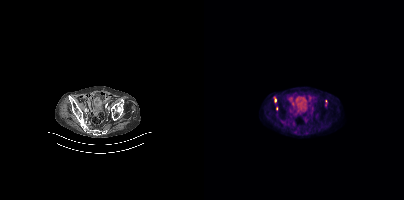
Technique: Left: CT. Right: PSMA PET, same axial level, 18F-PSMA tracer. acquired on Siemens Biograph mCT Flow 20.
Findings: Coordinates are pixels of the whole 404×200 image, on the PET (right) panel. (showing 1 of 2 foci) Small PSMA-avid focus (2 to 4 PET voxels across) near (center x, center y): (275, 100).